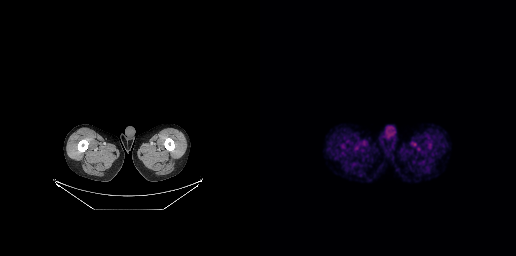
Findings: Negative for PSMA-avid disease on this slice.
- Two-panel axial: CT | PSMA PET, [18F]PSMA-1007 tracer